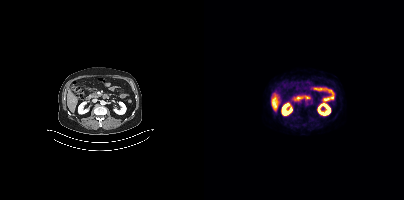
{"modality":"PSMA PET/CT","view":"axial","tracer":"18F-PSMA","image_size":[404,200],"boxes_on":"pet_panel","coord_format":"x0,y0,x1,y1","psma_avid_lesions":false}